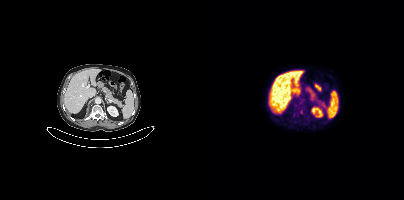
{"modality":"PSMA PET/CT","view":"axial","tracer":"[18F]PSMA-1007","image_size":[404,200],"boxes_on":"pet_panel","coord_format":"x0,y0,x1,y1","psma_avid_lesions":false}